Two-panel axial: CT | PSMA PET, 68Ga tracer. PET matrix 256×256, 2.7 mm in-plane voxel size.
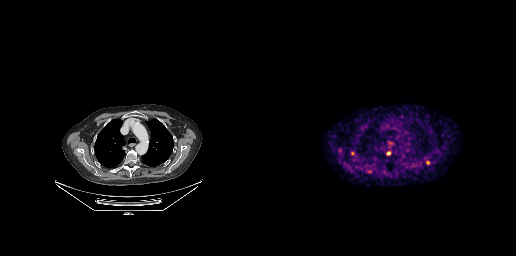
Coordinates are pixels of the whole 516×256 image, on the PET (right) panel. Small PSMA-avid foci (2 to 4 PET voxels across) near (center x, center y): (388, 153) | (352, 153) | (369, 171) | (340, 150) | (427, 162).